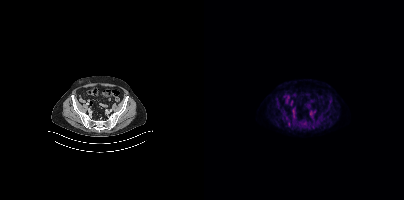
Paired axial CT (left) and PSMA PET (right), [18F]PSMA-1007 tracer. Acquired on Siemens Biograph mCT Flow 20. PET matrix 200×200, 4.1 mm in-plane voxel size.
Coordinates are pixels of the whole 404×200 image, on the PET (right) panel. PSMA-avid tumor lesion bounding boxes:
| # | x0 | y0 | x1 | y1 |
|---|---|---|---|---|
| 1 | 292 | 109 | 296 | 114 |
Small PSMA-avid focus (2 to 4 PET voxels across) near (center x, center y): (292, 104).